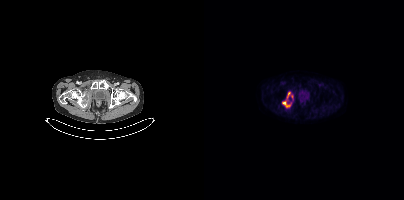
- Left: CT. Right: PSMA PET, same axial level, 18F tracer
- acquired on Siemens Biograph mCT Flow 20
Findings: Coordinates are pixels of the whole 404×200 image, on the PET (right) panel. PSMA-avid tumor lesion bounding box (x0, y0)-(x1, y1): (282, 92)-(293, 107).